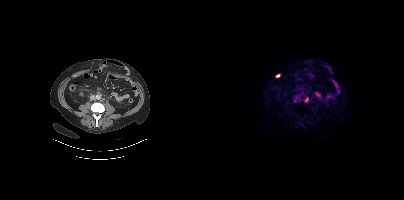
Technique: Two-panel axial: CT | PSMA PET, 18F-PSMA tracer. acquired on Siemens Biograph mCT Flow 20.
Findings: Coordinates are pixels of the whole 404×200 image, on the PET (right) panel. (showing 2 of 3 foci) Small PSMA-avid foci (2 to 4 PET voxels across) near (center x, center y): (299, 100) (306, 100).